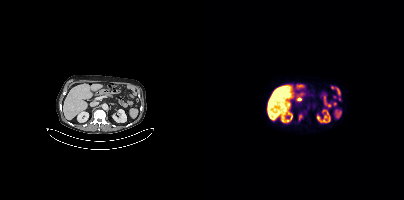
Coordinates are pixels of the whole 404×200 image, on the PET (right) panel. PSMA-avid tumor lesion bounding box (x0, y0)-(x1, y1): (299, 114)-(302, 120).